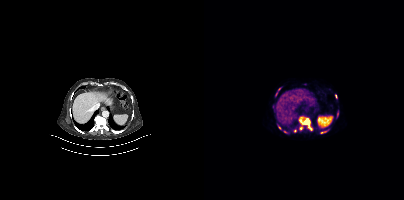
{"modality":"PSMA PET/CT","view":"axial","tracer":"[68Ga]Ga-PSMA-11","image_size":[404,200],"boxes_on":"pet_panel","coord_format":"x0,y0,x1,y1","lesion_bboxes":[[299,116,312,130],[320,131,326,133],[337,111,338,116],[278,125,281,129]],"small_foci_centers":[[336,96],[295,130],[279,89],[276,93],[285,131]]}